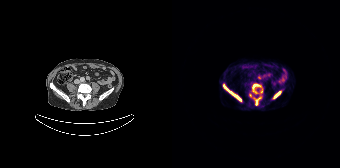
modality: PSMA PET/CT | tracer: 68Ga | view: axial | PET matrix: 168×168
Coordinates are pixels of the whole 340×168 image, on the PET (right) panel. PSMA-avid tumor lesion bounding boxes (x1, y1, x2, y2): x1=223 y1=85 x2=241 y2=101 / x1=252 y1=84 x2=260 y2=91 / x1=275 y1=91 x2=280 y2=97 / x1=255 y1=97 x2=260 y2=105.